Left: CT. Right: PSMA PET, same axial level, 18F-PSMA tracer. Acquired on Siemens Biograph mCT Flow 20. Slice 315 of 395. PET matrix 200×200, 4.1 mm in-plane voxel size.
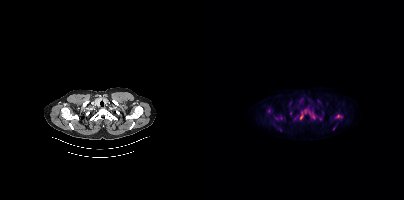
Coordinates are pixels of the whole 404×200 image, on the PET (right) panel. PSMA-avid tumor lesion bounding boxes:
| # | x0 | y0 | x1 | y1 |
|---|---|---|---|---|
| 1 | 300 | 109 | 314 | 119 |
| 2 | 336 | 114 | 341 | 117 |
| 3 | 290 | 111 | 292 | 115 |
Small PSMA-avid foci (2 to 4 PET voxels across) near (center x, center y): (294, 118); (321, 118); (269, 110); (280, 130); (281, 117); (334, 128).